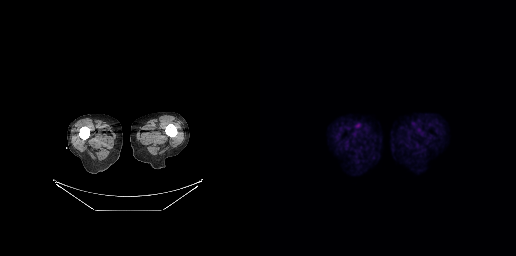
This slice has no annotated PSMA-avid lesion.